Technique: Left: CT. Right: PSMA PET, same axial level, [18F]PSMA-1007 tracer. acquired on Siemens Biograph mCT Flow 20. slice position z = -687 mm. PET matrix 200×200, 4.1 mm in-plane voxel size.
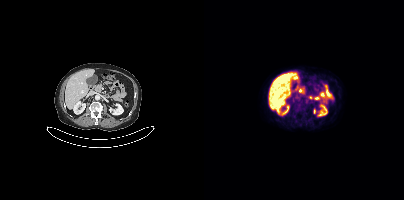
Findings: This slice has no annotated PSMA-avid lesion.